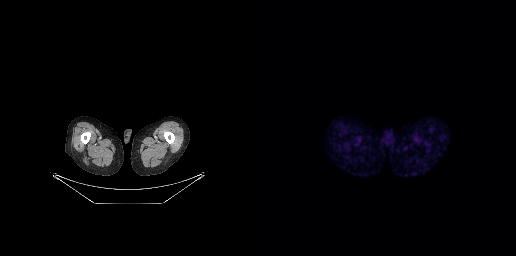
Technique: Paired axial CT (left) and PSMA PET (right), [68Ga]Ga-PSMA-11 tracer. acquired on GE Discovery 690. slice 27 of 263. PET matrix 256×256, 2.7 mm in-plane voxel size.
Findings: No PSMA-avid tumor lesions on this slice.